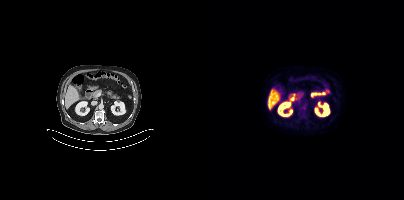
modality: PSMA PET/CT | tracer: 18F | view: axial
No PSMA-avid tumor lesions on this slice.